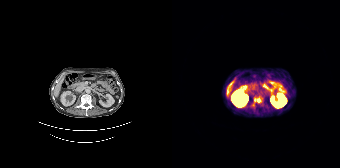
Coordinates are pixels of the whole 340×168 image, on the PET (right) panel. PSMA-avid tumor lesion bounding box (x0, y0)-(x1, y1): (254, 97)-(261, 102). Two-panel axial: CT | PSMA PET, [68Ga]Ga-PSMA-11 tracer.